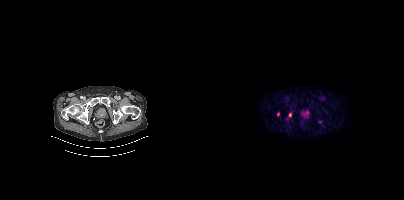
{"image_size":[404,200],"boxes_on":"pet_panel","coord_format":"x0,y0,x1,y1","lesion_bboxes":[],"small_foci_centers":[[290,114],[319,122],[278,114]],"modality":"PSMA PET/CT","view":"axial","tracer":"18F"}